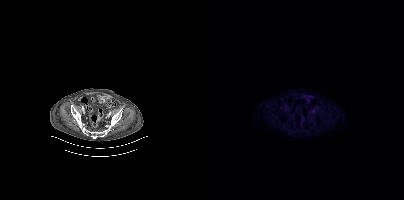
{"image_size":[404,200],"boxes_on":"pet_panel","coord_format":"x0,y0,x1,y1","lesion_bboxes":[],"small_foci_centers":[[313,111]],"modality":"PSMA PET/CT","view":"axial","tracer":"18F"}